- Left: CT. Right: PSMA PET, same axial level, [68Ga]Ga-PSMA-11 tracer
- slice 175 of 409
- PET matrix 200×200, 4.1 mm in-plane voxel size
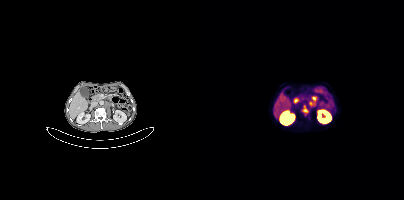
Findings: Coordinates are pixels of the whole 404×200 image, on the PET (right) panel. PSMA-avid tumor lesion bounding boxes (x0, y0)-(x1, y1): (309, 96)-(316, 105); (302, 106)-(308, 114).